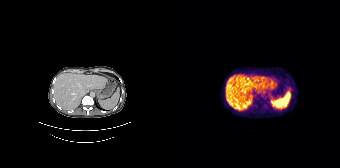
No PSMA-avid tumor lesions on this slice.